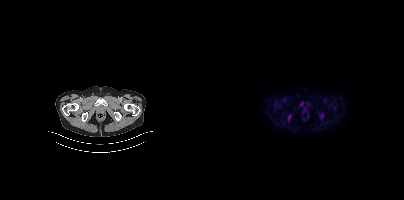
Paired axial CT (left) and PSMA PET (right), [18F]PSMA-1007 tracer. Acquired on Siemens Biograph mCT Flow 20. Slice 53 of 413. No tumor lesions annotated on this slice.